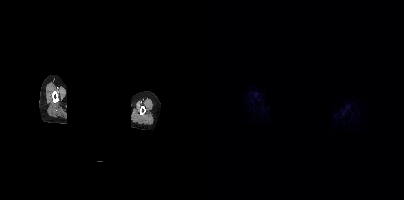
de-identification: rectangular block over head set to black | modality: PSMA PET/CT | tracer: [68Ga]Ga-PSMA-11 | view: axial
Negative for PSMA-avid disease on this slice.